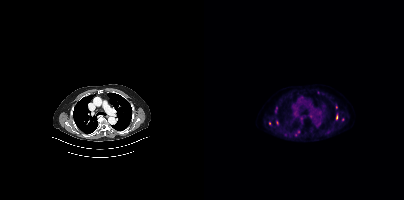
modality: PSMA PET/CT | tracer: [18F]PSMA-1007 | view: axial
Coordinates are pixels of the whole 404×200 image, on the PET (right) panel. (showing 6 of 8 foci) PSMA-avid tumor lesion bounding box (x0, y0)-(x1, y1): (275, 107)-(277, 113). Small PSMA-avid foci (2 to 4 PET voxels across) near (center x, center y): (295, 134); (336, 116); (343, 119); (336, 106); (269, 123).